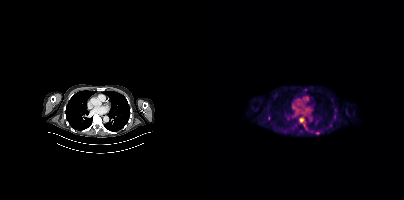
{"modality":"PSMA PET/CT","view":"axial","tracer":"[18F]PSMA-1007","image_size":[404,200],"boxes_on":"pet_panel","coord_format":"x0,y0,x1,y1","partial":true,"lesion_bboxes":[]}